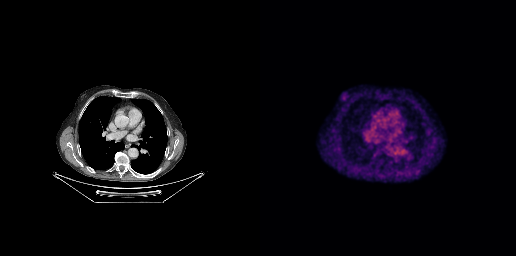
{"modality":"PSMA PET/CT","view":"axial","tracer":"[18F]PSMA-1007","image_size":[516,256],"boxes_on":"pet_panel","coord_format":"x0,y0,x1,y1","psma_avid_lesions":false}